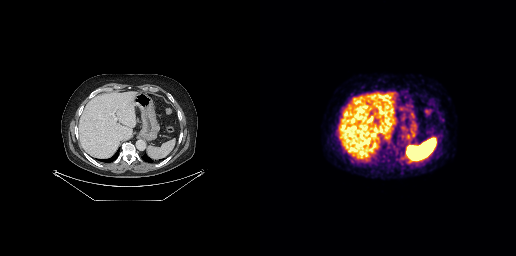
- Two-panel axial: CT | PSMA PET, [68Ga]Ga-PSMA-11 tracer
- slice position z = -490 mm
Findings: Negative for PSMA-avid disease on this slice.